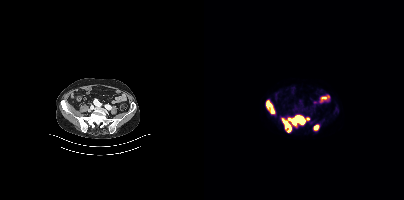
{"image_size":[404,200],"boxes_on":"pet_panel","coord_format":"x0,y0,x1,y1","lesion_bboxes":[[282,115,305,132],[266,100,274,113],[314,125,318,129]],"small_foci_centers":[[308,118]],"modality":"PSMA PET/CT","view":"axial","tracer":"[18F]PSMA-1007"}